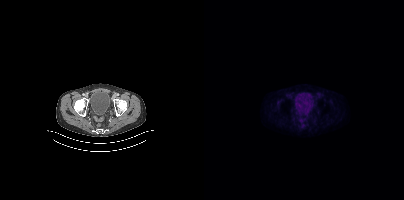
Technique: Two-panel axial: CT | PSMA PET, [18F]PSMA-1007 tracer. slice position z = -20 mm.
Findings: No tumor lesions annotated on this slice.